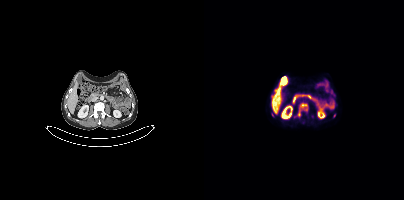
{"modality":"PSMA PET/CT","view":"axial","tracer":"[18F]PSMA-1007","image_size":[404,200],"boxes_on":"pet_panel","coord_format":"x0,y0,x1,y1","lesion_bboxes":[[297,102,308,116]]}